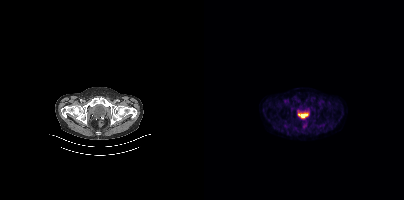
Findings: This slice has no annotated PSMA-avid lesion.
- Paired axial CT (left) and PSMA PET (right), [18F]PSMA-1007 tracer
- slice position z = -972 mm